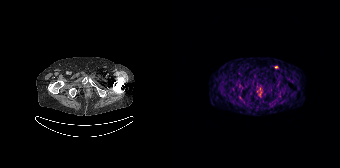
Technique: Two-panel axial: CT | PSMA PET, 68Ga tracer. slice position z = -1290 mm.
Findings: Coordinates are pixels of the whole 340×168 image, on the PET (right) panel. Small PSMA-avid focus (2 to 4 PET voxels across) near (center x, center y): (276, 67).